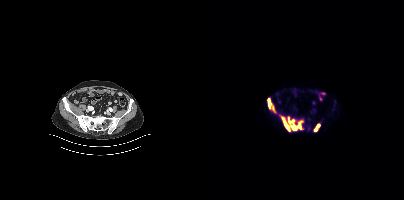
{"image_size":[404,200],"boxes_on":"pet_panel","coord_format":"x0,y0,x1,y1","lesion_bboxes":[[279,115,302,131],[267,98,276,112],[314,124,319,131]],"modality":"PSMA PET/CT","view":"axial","tracer":"[18F]PSMA-1007"}